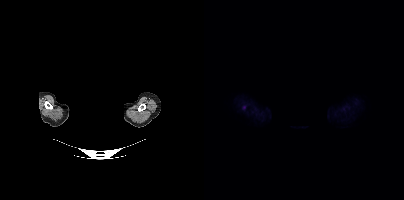
de-identification: head region blanked (face removed) | modality: PSMA PET/CT | tracer: 18F-PSMA | view: axial | PET matrix: 200×200
Coordinates are pixels of the whole 404×200 image, on the PET (right) panel. Small PSMA-avid focus (2 to 4 PET voxels across) near (center x, center y): (243, 107).